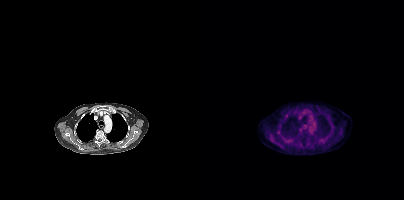
Coordinates are pixels of the whole 404×200 image, on the PET (right) panel. Small PSMA-avid focus (2 to 4 PET voxels across) near (center x, center y): (322, 141).